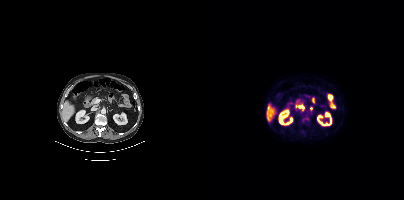
{"modality":"PSMA PET/CT","view":"axial","tracer":"18F","image_size":[404,200],"boxes_on":"pet_panel","coord_format":"x0,y0,x1,y1","lesion_bboxes":[[299,105,303,108]],"small_foci_centers":[[311,108]]}